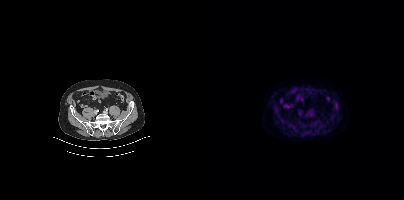
- Two-panel axial: CT | PSMA PET, 18F-PSMA tracer
- acquired on Siemens Biograph mCT Flow 20
Findings: This slice has no annotated PSMA-avid lesion.